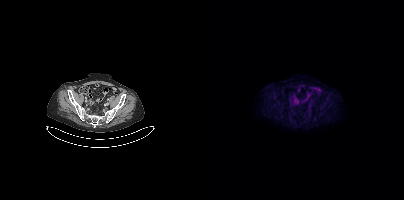
{"image_size":[404,200],"boxes_on":"pet_panel","coord_format":"x0,y0,x1,y1","psma_avid_lesions":false,"modality":"PSMA PET/CT","view":"axial","tracer":"18F"}